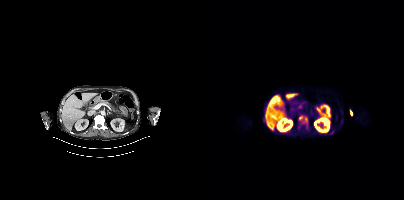
Coordinates are pixels of the whole 404×200 image, on the PET (right) panel. PSMA-avid tumor lesion bounding boxes (partial; 1 more focus not listed):
| # | x0 | y0 | x1 | y1 |
|---|---|---|---|---|
| 1 | 298 | 115 | 308 | 126 |
Paired axial CT (left) and PSMA PET (right), [18F]PSMA-1007 tracer. Slice position z = -1144 mm.